Technique: Two-panel axial: CT | PSMA PET, 18F tracer. slice 75 of 165. PET matrix 168×168, 4.1 mm in-plane voxel size.
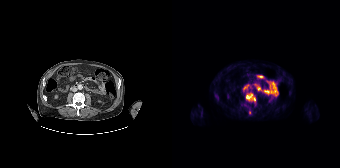
Findings: Negative for PSMA-avid disease on this slice.